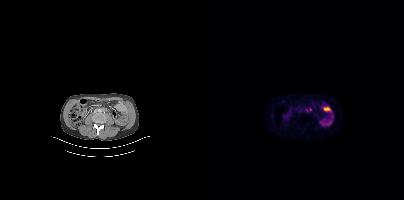
Two-panel axial: CT | PSMA PET, [18F]PSMA-1007 tracer. Slice 171 of 435. Coordinates are pixels of the whole 404×200 image, on the PET (right) panel. PSMA-avid tumor lesion bounding box (x1, y1, x2, y2): x1=305 y1=108 x2=311 y2=111.